Two-panel axial: CT | PSMA PET, [68Ga]Ga-PSMA-11 tracer.
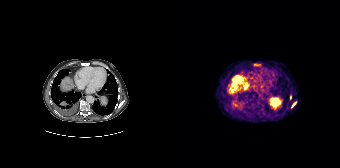
Coordinates are pixels of the whole 340×168 image, on the PET (right) panel. PSMA-avid tumor lesion bounding boxes (partial; 1 more focus not listed):
| # | x0 | y0 | x1 | y1 |
|---|---|---|---|---|
| 1 | 229 | 77 | 241 | 92 |
| 2 | 254 | 63 | 260 | 66 |
| 3 | 292 | 102 | 295 | 107 |
Small PSMA-avid focus (2 to 4 PET voxels across) near (center x, center y): (290, 96).